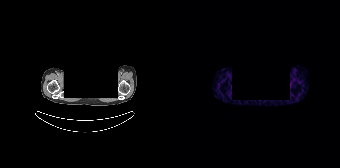
{"modality":"PSMA PET/CT","view":"axial","tracer":"68Ga-PSMA","image_size":[340,168],"boxes_on":"pet_panel","coord_format":"x0,y0,x1,y1","psma_avid_lesions":false,"redaction":"face masked with black rectangle"}